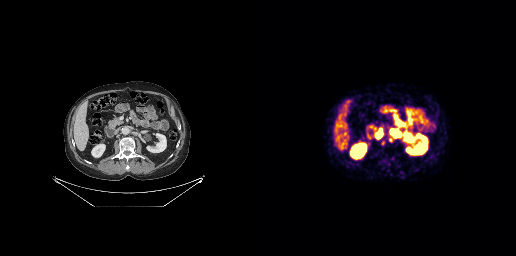
Coordinates are pixels of the whole 516×256 image, on the PET (right) panel. PSMA-avid tumor lesion bounding boxes (partial; 1 more focus not listed):
| # | x0 | y0 | x1 | y1 |
|---|---|---|---|---|
| 1 | 389 | 129 | 400 | 142 |
| 2 | 376 | 132 | 382 | 138 |
Paired axial CT (left) and PSMA PET (right), 68Ga tracer. Acquired on GE Discovery 690.